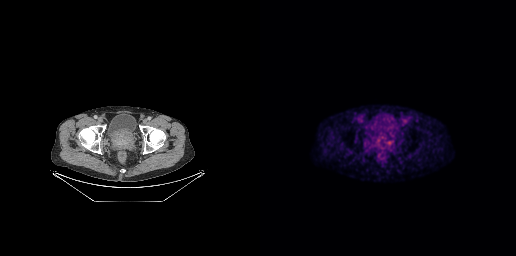
Findings: Coordinates are pixels of the whole 516×256 image, on the PET (right) panel. (showing 1 of 2 foci) PSMA-avid tumor lesion bounding box (x1, y1, x2, y2): x1=387 y1=140 x2=390 y2=144.
Technique: Two-panel axial: CT | PSMA PET, 18F-PSMA tracer. acquired on GE Discovery 690. slice position z = -662 mm.